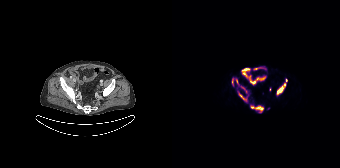
{"modality":"PSMA PET/CT","view":"axial","tracer":"18F","image_size":[340,168],"boxes_on":"pet_panel","coord_format":"x0,y0,x1,y1","partial":true,"lesion_bboxes":[[276,79,287,95],[250,105,263,112],[237,91,247,102],[235,79,247,93],[232,78,233,86]]}